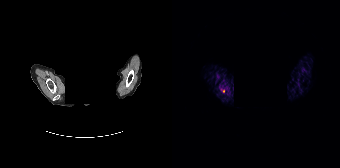
The head region is masked for de-identification. Paired axial CT (left) and PSMA PET (right), 68Ga-PSMA tracer. Coordinates are pixels of the whole 340×168 image, on the PET (right) panel. Small PSMA-avid focus (2 to 4 PET voxels across) near (center x, center y): (223, 91).